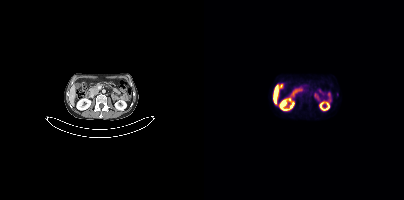
Coordinates are pixels of the whole 404×200 image, on the PET (right) panel. Small PSMA-avid focus (2 to 4 PET voxels across) near (center x, center y): (337, 94).